Left: CT. Right: PSMA PET, same axial level, [18F]PSMA-1007 tracer. PET matrix 200×200, 4.1 mm in-plane voxel size.
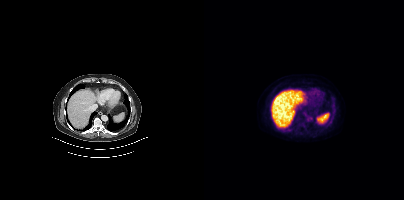
No PSMA-avid tumor lesions on this slice.